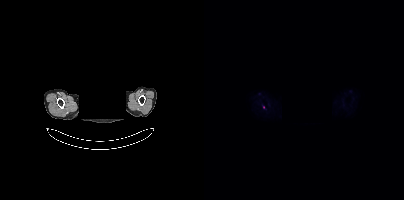
{"modality":"PSMA PET/CT","view":"axial","tracer":"[18F]PSMA-1007","image_size":[404,200],"boxes_on":"pet_panel","coord_format":"x0,y0,x1,y1","lesion_bboxes":[],"small_foci_centers":[[263,107]],"deidentification":"head region blacked out before release"}